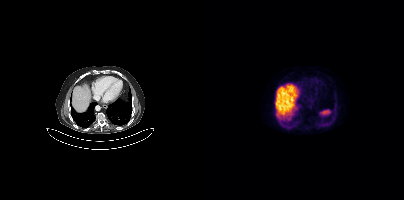
Left: CT. Right: PSMA PET, same axial level, 18F tracer. Acquired on Siemens Biograph mCT Flow 20. Slice 248 of 395. Negative for PSMA-avid disease on this slice.